- Paired axial CT (left) and PSMA PET (right), 18F tracer
- acquired on Siemens Biograph mCT Flow 20
- slice position z = -702 mm
- PET matrix 200×200, 4.1 mm in-plane voxel size
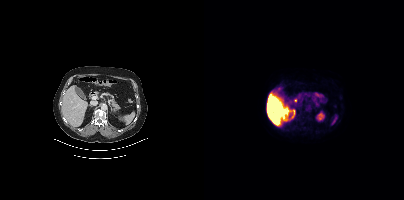
Findings: No tumor lesions annotated on this slice.